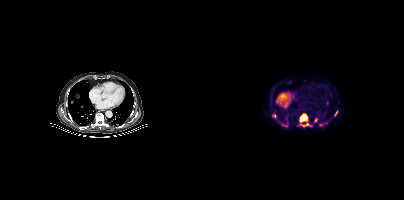
Paired axial CT (left) and PSMA PET (right), [18F]PSMA-1007 tracer. Slice position z = -563 mm. PET matrix 200×200, 4.1 mm in-plane voxel size.
Coordinates are pixels of the whole 404×200 image, on the PET (right) panel. PSMA-avid tumor lesion bounding boxes (partial; 1 more focus not listed):
| # | x0 | y0 | x1 | y1 |
|---|---|---|---|---|
| 1 | 299 | 114 | 308 | 122 |
| 2 | 281 | 122 | 287 | 127 |
| 3 | 314 | 118 | 317 | 122 |
| 4 | 272 | 114 | 276 | 117 |
| 5 | 300 | 124 | 305 | 126 |
| 6 | 335 | 111 | 337 | 115 |
Small PSMA-avid foci (2 to 4 PET voxels across) near (center x, center y): (320, 125); (307, 124).